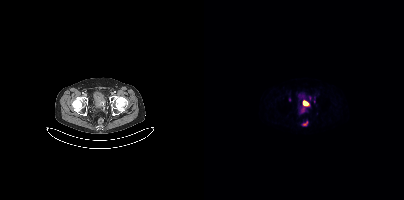
Coordinates are pixels of the whole 404×200 image, on the PET (right) panel. (showing 2 of 4 foci) PSMA-avid tumor lesion bounding boxes (x0, y0)-(x1, y1): (301, 101)-(308, 112) / (302, 122)-(307, 126).
modality: PSMA PET/CT | tracer: 68Ga-PSMA | view: axial